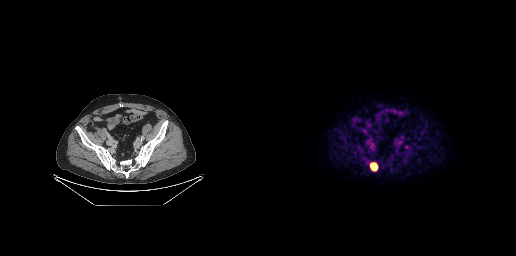
{"modality":"PSMA PET/CT","view":"axial","tracer":"18F","image_size":[516,256],"boxes_on":"pet_panel","coord_format":"x0,y0,x1,y1","lesion_bboxes":[[370,163,377,170]],"small_foci_centers":[[406,147]]}